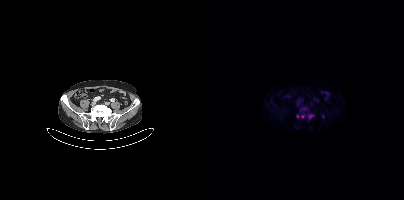
{"modality":"PSMA PET/CT","view":"axial","tracer":"18F","image_size":[404,200],"boxes_on":"pet_panel","coord_format":"x0,y0,x1,y1","partial":true,"lesion_bboxes":[[308,114,314,118]],"small_foci_centers":[[302,116],[297,116]]}